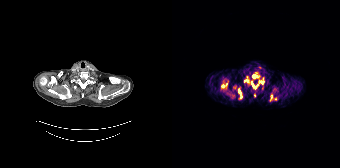
{"modality":"PSMA PET/CT","view":"axial","tracer":"68Ga","image_size":[340,168],"boxes_on":"pet_panel","coord_format":"x0,y0,x1,y1","partial":true,"lesion_bboxes":[[252,78,264,89],[221,83,227,87],[238,89,241,97],[244,80,248,82],[227,93,231,95]],"small_foci_centers":[[253,76],[234,86],[271,96]]}